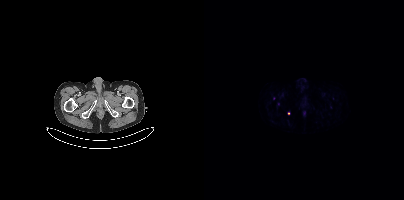
- Paired axial CT (left) and PSMA PET (right), [68Ga]Ga-PSMA-11 tracer
- acquired on Siemens Biograph mCT Flow 20
- PET matrix 200×200, 4.1 mm in-plane voxel size
Findings: Coordinates are pixels of the whole 404×200 image, on the PET (right) panel. (showing 1 of 2 foci) Small PSMA-avid focus (2 to 4 PET voxels across) near (center x, center y): (274, 98).